- Two-panel axial: CT | PSMA PET, 18F tracer
- slice position z = -934 mm
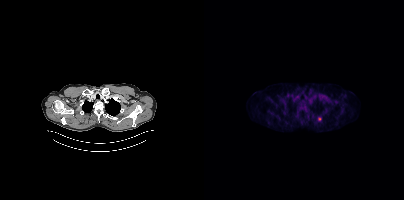
Findings: Coordinates are pixels of the whole 404×200 image, on the PET (right) panel. Small PSMA-avid focus (2 to 4 PET voxels across) near (center x, center y): (319, 118).